Left: CT. Right: PSMA PET, same axial level, [68Ga]Ga-PSMA-11 tracer. Slice position z = -940 mm.
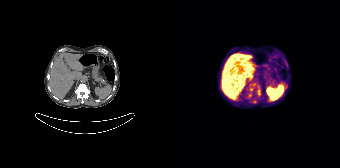
Coordinates are pixels of the whole 340×168 image, on the PET (right) panel. PSMA-avid tumor lesion bounding boxes:
| # | x0 | y0 | x1 | y1 |
|---|---|---|---|---|
| 1 | 257 | 88 | 260 | 95 |
Small PSMA-avid foci (2 to 4 PET voxels across) near (center x, center y): (250, 95); (251, 89); (286, 85); (254, 101).